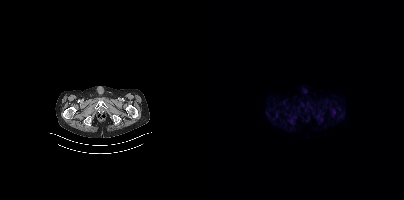
Negative for PSMA-avid disease on this slice.